Technique: Left: CT. Right: PSMA PET, same axial level, 18F-PSMA tracer. PET matrix 256×256, 2.7 mm in-plane voxel size.
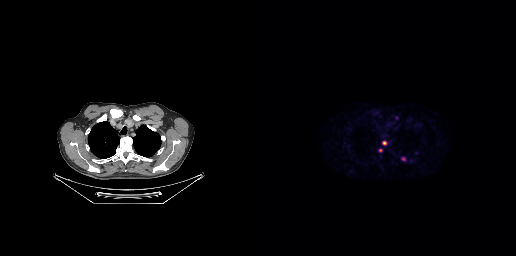
Findings: Coordinates are pixels of the whole 516×256 image, on the PET (right) panel. PSMA-avid tumor lesion bounding box (x0,y0,x1,y1): [382,141,386,145]. Small PSMA-avid foci (2 to 4 PET voxels across) near (center x, center y): (380, 150), (403, 159).